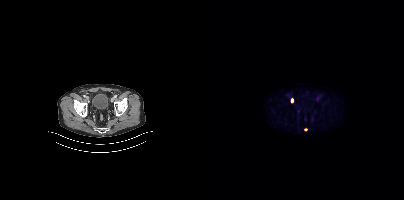
Only PSMA-avid lesion pieces thinner than 2 PET voxels on this slice (not listed). Paired axial CT (left) and PSMA PET (right), 18F-PSMA tracer. Slice position z = -1382 mm.